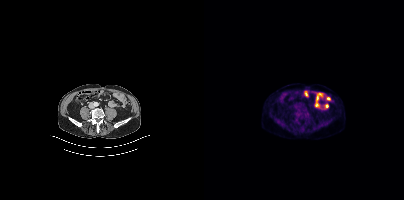
{"modality":"PSMA PET/CT","view":"axial","tracer":"[18F]PSMA-1007","image_size":[404,200],"boxes_on":"pet_panel","coord_format":"x0,y0,x1,y1","psma_avid_lesions":false}